Paired axial CT (left) and PSMA PET (right), [18F]PSMA-1007 tracer. PET matrix 200×200, 4.1 mm in-plane voxel size.
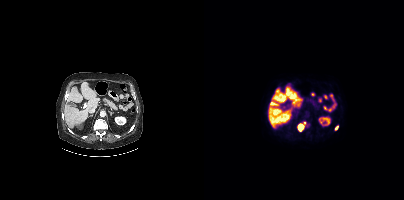
Coordinates are pixels of the whole 404×200 image, on the PET (right) panel. PSMA-avid tumor lesion bounding boxes:
| # | x0 | y0 | x1 | y1 |
|---|---|---|---|---|
| 1 | 298 | 122 | 305 | 131 |
Small PSMA-avid focus (2 to 4 PET voxels across) near (center x, center y): (336, 127).